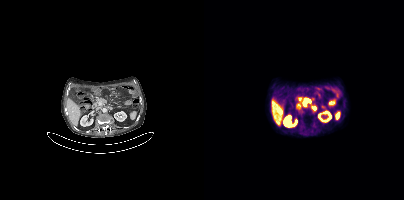
Coordinates are pixels of the whole 404×200 image, on the PET (right) panel. (showing 1 of 2 foci) PSMA-avid tumor lesion bounding box (x0, y0)-(x1, y1): (298, 97)-(311, 106). Paired axial CT (left) and PSMA PET (right), [18F]PSMA-1007 tracer.